A rectangle over the head was blacked out to remove identifiable facial features.
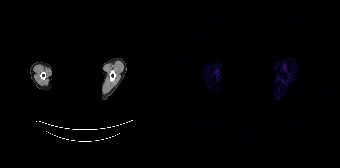
Negative for PSMA-avid disease on this slice.